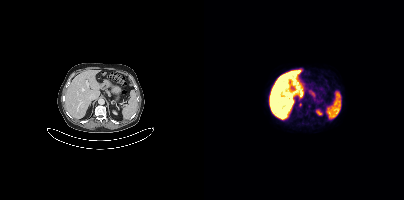
Coordinates are pixels of the whole 404×200 image, on the PET (right) panel. (showing 2 of 3 foci) Small PSMA-avid foci (2 to 4 PET voxels across) near (center x, center y): (309, 105), (300, 104).